modality: PSMA PET/CT | tracer: 18F | view: axial | PET matrix: 200×200
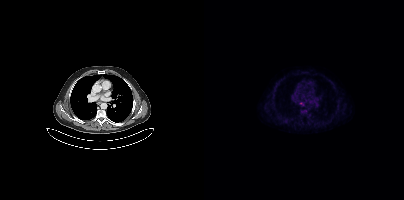
Coordinates are pixels of the whole 404×200 image, on the PET (right) panel. PSMA-avid tumor lesion bounding box (x1, y1, x2, y2): x1=300 y1=103 x2=304 y2=105.